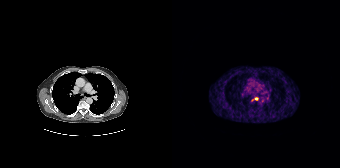
Coordinates are pixels of the whole 340×168 image, on the PET (right) panel. (showing 1 of 2 foci) Small PSMA-avid focus (2 to 4 PET voxels across) near (center x, center y): (256, 98).